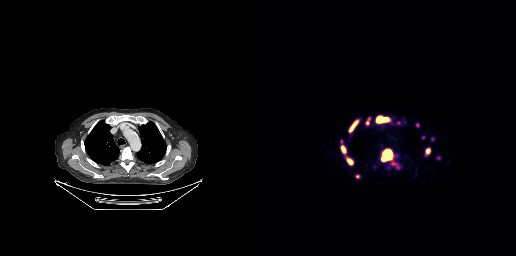
{"modality":"PSMA PET/CT","view":"axial","tracer":"[68Ga]Ga-PSMA-11","image_size":[516,256],"boxes_on":"pet_panel","coord_format":"x0,y0,x1,y1","partial":true,"lesion_bboxes":[[382,150,392,160],[377,116,388,122],[349,120,358,131],[365,117,370,125],[341,146,345,152],[348,159,352,164],[426,148,430,153]],"small_foci_centers":[[357,176],[432,139],[439,158],[417,124]]}